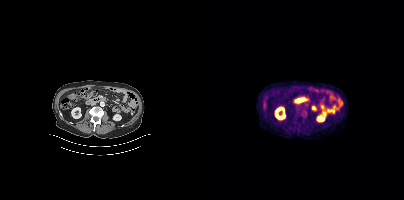
No PSMA-avid tumor lesions on this slice.